Two-panel axial: CT | PSMA PET, 68Ga-PSMA tracer. Slice position z = -776 mm.
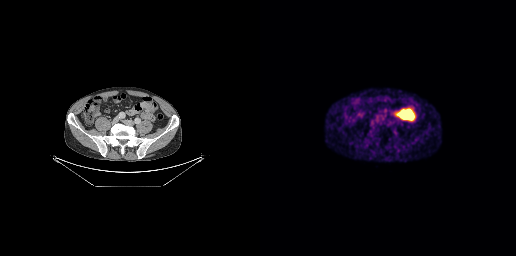
This slice has no annotated PSMA-avid lesion.